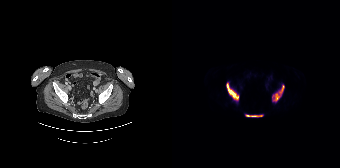
Coordinates are pixels of the whole 340×168 image, on the PET (right) panel. PSMA-avid tumor lesion bounding boxes:
| # | x0 | y0 | x1 | y1 |
|---|---|---|---|---|
| 1 | 226 | 82 | 239 | 101 |
| 2 | 272 | 85 | 284 | 101 |
| 3 | 245 | 114 | 263 | 116 |
Two-panel axial: CT | PSMA PET, 18F tracer. Acquired on Siemens Biograph 64-4R TruePoint.